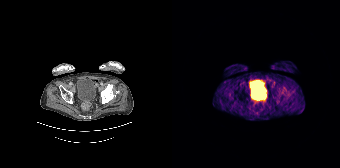
Two-panel axial: CT | PSMA PET, 68Ga-PSMA tracer. Acquired on Siemens Biograph 64-4R TruePoint. Slice 39 of 165. No tumor lesions annotated on this slice.